Left: CT. Right: PSMA PET, same axial level, 18F-PSMA tracer.
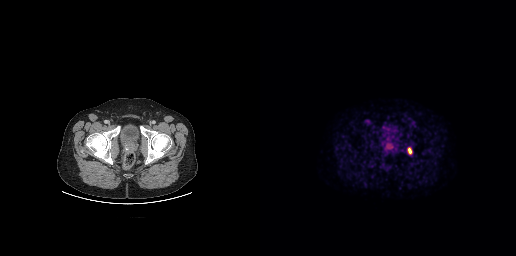
Coordinates are pixels of the whole 516×256 image, on the PET (right) panel. PSMA-avid tumor lesion bounding box (x1, y1, x2, y2): x1=407 y1=147 x2=412 y2=154.